- Two-panel axial: CT | PSMA PET, 18F tracer
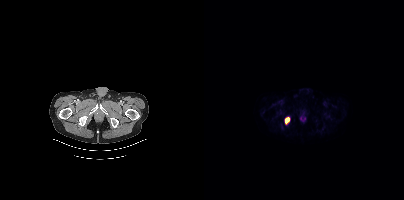
Findings: Coordinates are pixels of the whole 404×200 image, on the PET (right) panel. PSMA-avid tumor lesion bounding box (x0, y0)-(x1, y1): (285, 118)-(289, 121).